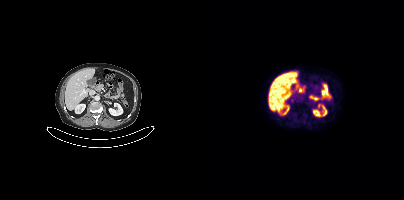
Only PSMA-avid lesion pieces thinner than 2 PET voxels on this slice (not listed).